- Two-panel axial: CT | PSMA PET, 18F tracer
- slice position z = -964 mm
- PET matrix 168×168, 4.1 mm in-plane voxel size
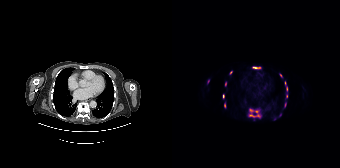
Findings: Coordinates are pixels of the whole 340×168 image, on the PET (right) panel. (showing 11 of 12 foci) PSMA-avid tumor lesion bounding boxes (x0, y0)-(x1, y1): (249, 114)-(260, 117) / (252, 67)-(260, 68) / (223, 94)-(224, 98). Small PSMA-avid foci (2 to 4 PET voxels across) near (center x, center y): (251, 110) / (231, 72) / (224, 105) / (256, 111) / (225, 84) / (286, 88) / (280, 75) / (286, 96).